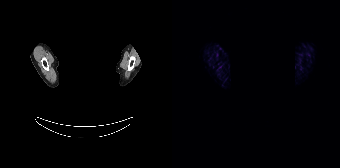
modality: PSMA PET/CT | tracer: [68Ga]Ga-PSMA-11 | view: axial | PET matrix: 168×168 | redaction: rectangular block over head set to black
This slice has no annotated PSMA-avid lesion.